- Two-panel axial: CT | PSMA PET, 18F tracer
- PET matrix 200×200, 4.1 mm in-plane voxel size
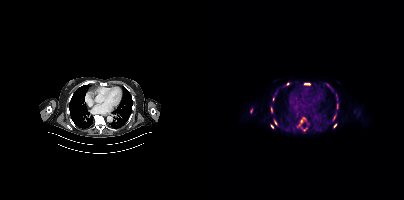
Findings: Coordinates are pixels of the whole 404×200 image, on the PET (right) panel. (showing 10 of 14 foci) PSMA-avid tumor lesion bounding boxes (x0, y0)-(x1, y1): (304, 83)-(310, 85) / (250, 109)-(252, 113) / (333, 116)-(335, 120). Small PSMA-avid foci (2 to 4 PET voxels across) near (center x, center y): (272, 126) / (275, 122) / (335, 125) / (288, 84) / (271, 109) / (298, 126) / (301, 121).